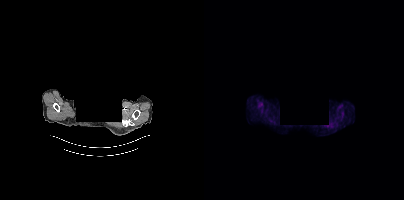
{"modality":"PSMA PET/CT","view":"axial","tracer":"[18F]PSMA-1007","image_size":[404,200],"boxes_on":"pet_panel","coord_format":"x0,y0,x1,y1","de-identification":"head region blacked out before release","psma_avid_lesions":false}